modality: PSMA PET/CT | tracer: [18F]PSMA-1007 | view: axial
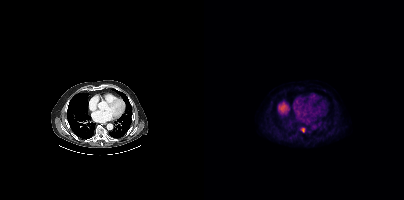
Only PSMA-avid lesion pieces thinner than 2 PET voxels on this slice (not listed).